Facial anatomy redacted by setting a rectangular region of the head to black.
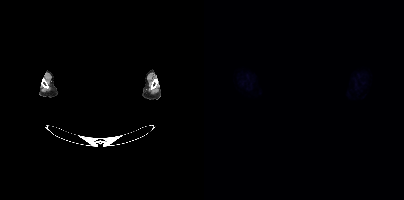
Negative for PSMA-avid disease on this slice.